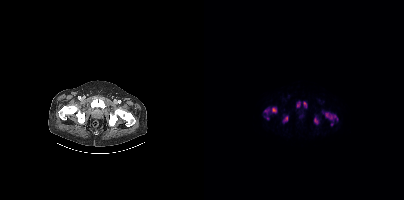
Findings: Coordinates are pixels of the whole 404×200 image, on the PET (right) panel. (showing 8 of 10 foci) PSMA-avid tumor lesion bounding boxes (x1, y1, x2, y2): x1=325 y1=112 x2=338 y2=121; x1=264 y1=107 x2=276 y2=114; x1=296 y1=101 x2=301 y2=107; x1=314 y1=117 x2=318 y2=124; x1=303 y1=101 x2=307 y2=107; x1=283 y1=116 x2=288 y2=122. Small PSMA-avid foci (2 to 4 PET voxels across) near (center x, center y): (267, 118); (332, 124).
- Two-panel axial: CT | PSMA PET, [18F]PSMA-1007 tracer
- slice 62 of 423
- PET matrix 200×200, 4.1 mm in-plane voxel size